Technique: Two-panel axial: CT | PSMA PET, 18F-PSMA tracer. slice position z = -472 mm. PET matrix 200×200, 4.1 mm in-plane voxel size.
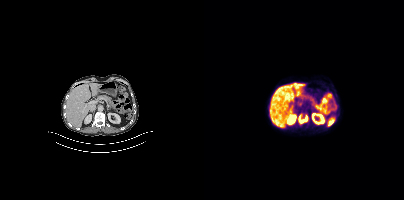
Findings: Coordinates are pixels of the whole 404×200 image, on the PET (right) panel. PSMA-avid tumor lesion bounding box (x1, y1, x2, y2): x1=298 y1=114 x2=307 y2=123.